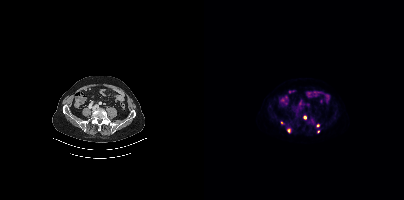
Findings: Coordinates are pixels of the whole 404×200 image, on the PET (right) panel. (showing 4 of 5 foci) Small PSMA-avid foci (2 to 4 PET voxels across) near (center x, center y): (305, 116); (318, 125); (288, 130); (318, 131).
- Two-panel axial: CT | PSMA PET, 18F-PSMA tracer
- acquired on Siemens Biograph mCT Flow 20
- slice position z = -1372 mm